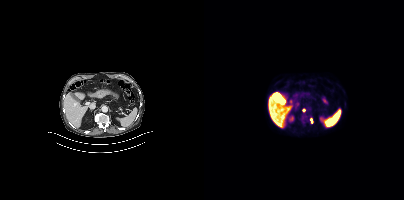
Technique: Left: CT. Right: PSMA PET, same axial level, [18F]PSMA-1007 tracer.
Findings: Coordinates are pixels of the whole 404×200 image, on the PET (right) panel. Small PSMA-avid foci (2 to 4 PET voxels across) near (center x, center y): (303, 110) / (311, 120).